modality: PSMA PET/CT | tracer: 18F | view: axial
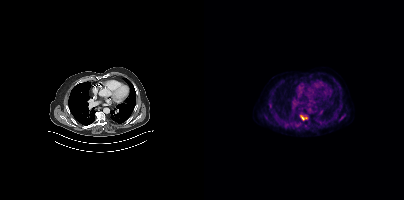
Coordinates are pixels of the whole 404×200 image, on the PET (right) panel. PSMA-avid tumor lesion bounding box (x1, y1, x2, y2): x1=300 y1=115 x2=308 y2=120. Small PSMA-avid focus (2 to 4 PET voxels across) near (center x, center y): (341, 118).